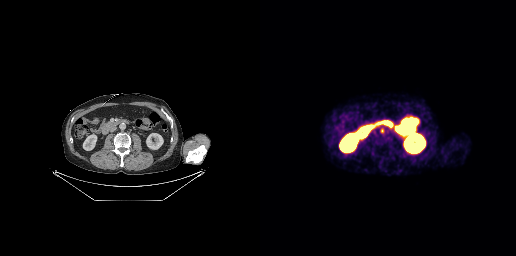
Technique: Left: CT. Right: PSMA PET, same axial level, [68Ga]Ga-PSMA-11 tracer. acquired on GE Discovery 690. slice position z = -579 mm.
Findings: Coordinates are pixels of the whole 516×256 image, on the PET (right) panel. PSMA-avid tumor lesion bounding box (x0, y0)-(x1, y1): (380, 129)-(383, 133).